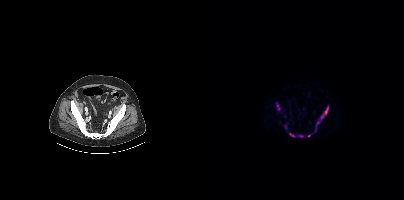
Coordinates are pixels of the whole 404×200 image, on the PET (right) panel. (showing 6 of 7 foci) PSMA-avid tumor lesion bounding boxes (x0, y0)-(x1, y1): (315, 104)-(329, 132); (276, 102)-(280, 110); (289, 132)-(295, 137); (297, 134)-(303, 137); (307, 133)-(312, 137); (284, 125)-(287, 129).
modality: PSMA PET/CT | tracer: 18F-PSMA | view: axial